modality: PSMA PET/CT | tracer: 18F-PSMA | view: axial
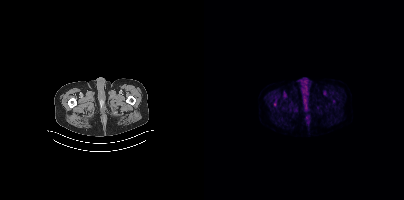
Coordinates are pixels of the whole 404×200 image, on the PET (right) panel. Small PSMA-avid focus (2 to 4 PET voxels across) near (center x, center y): (274, 104).